- Paired axial CT (left) and PSMA PET (right), [18F]PSMA-1007 tracer
- acquired on Siemens Biograph mCT Flow 20
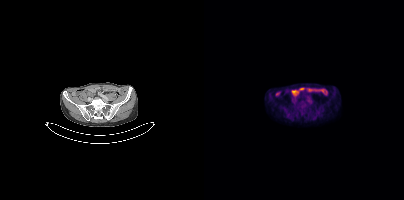
Findings: Negative for PSMA-avid disease on this slice.